Technique: Paired axial CT (left) and PSMA PET (right), 18F-PSMA tracer.
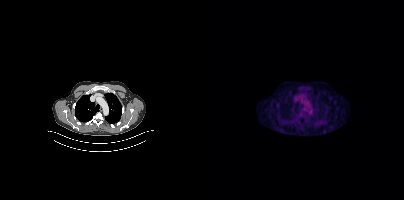
Findings: No PSMA-avid tumor lesions on this slice.